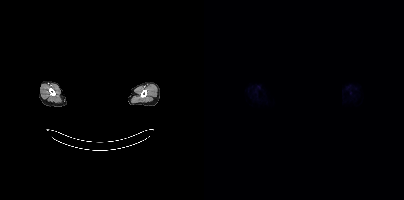
Negative for PSMA-avid disease on this slice. The head region is masked for de-identification. Two-panel axial: CT | PSMA PET, [18F]PSMA-1007 tracer. Acquired on Siemens Biograph mCT Flow 20. PET matrix 200×200, 4.1 mm in-plane voxel size.